Paired axial CT (left) and PSMA PET (right), 18F-PSMA tracer. Slice 137 of 417. PET matrix 200×200, 4.1 mm in-plane voxel size.
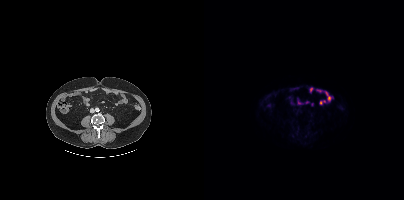
This slice has no annotated PSMA-avid lesion.